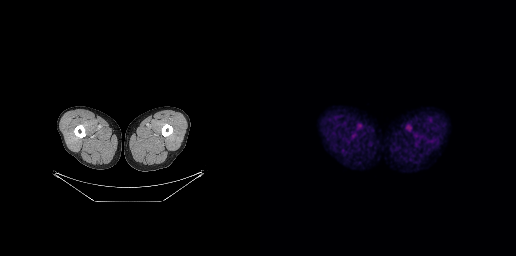
{"modality":"PSMA PET/CT","view":"axial","tracer":"18F-PSMA","image_size":[516,256],"boxes_on":"pet_panel","coord_format":"x0,y0,x1,y1","psma_avid_lesions":false}